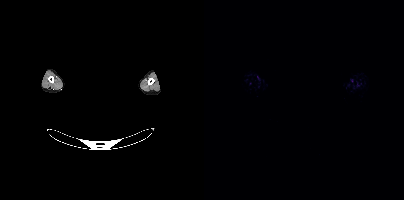
- Left: CT. Right: PSMA PET, same axial level, 18F-PSMA tracer
- acquired on Siemens Biograph mCT Flow 20
- slice position z = -292 mm
- a rectangular block over the head has been blanked out for de-identification
Findings: This slice has no annotated PSMA-avid lesion.